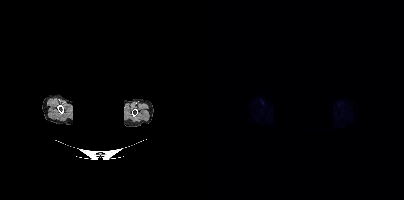
{"modality":"PSMA PET/CT","view":"axial","tracer":"18F-PSMA","image_size":[404,200],"boxes_on":"pet_panel","coord_format":"x0,y0,x1,y1","deidentification":"rectangular block over head set to black","psma_avid_lesions":false}